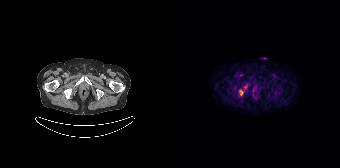
Coordinates are pixels of the whole 340×168 image, on the PET (right) panel. (showing 1 of 2 foci) PSMA-avid tumor lesion bounding box (x1, y1, x2, y2): x1=240 y1=90 x2=242 y2=95.
modality: PSMA PET/CT | tracer: 68Ga | view: axial | PET matrix: 168×168